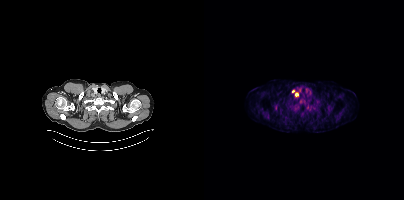
modality: PSMA PET/CT | tracer: 18F | view: axial
Coordinates are pixels of the whole 404×200 image, on the PET (right) panel. PSMA-avid tumor lesion bounding box (x1, y1, x2, y2): x1=295 y1=92 x2=298 y2=96. Small PSMA-avid focus (2 to 4 PET voxels across) near (center x, center y): (293, 91).